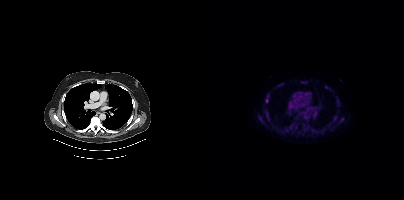
Two-panel axial: CT | PSMA PET, 18F tracer. Slice position z = -905 mm. Coordinates are pixels of the whole 404×200 image, on the PET (right) panel. (showing 11 of 13 foci) PSMA-avid tumor lesion bounding boxes (x0,y0,x1,y1): [265,109,272,123] [296,118,301,124] [291,128,295,131] [258,117,262,121] [301,81,305,83] [339,119,343,122]. Small PSMA-avid foci (2 to 4 PET voxels across) near (center x, center y): (305, 128) (267, 95) (278, 131) (323, 130) (326, 86).